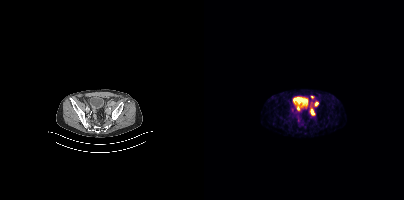
Findings: Coordinates are pixels of the whole 404×200 image, on the PET (right) panel. (showing 4 of 5 foci) PSMA-avid tumor lesion bounding boxes (x0,y0,x1,y1): [310,108,314,115]; [314,102,318,106]; [297,106,299,110]. Small PSMA-avid focus (2 to 4 PET voxels across) near (center x, center y): (312, 97).
- Two-panel axial: CT | PSMA PET, 68Ga-PSMA tracer